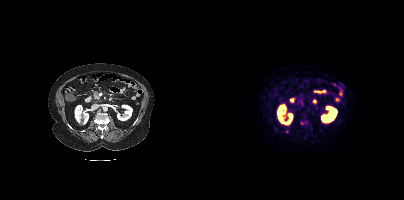
Coordinates are pixels of the whole 404×200 image, on the PET (right) panel. (showing 1 of 2 foci) Small PSMA-avid focus (2 to 4 PET voxels across) near (center x, center y): (287, 131).